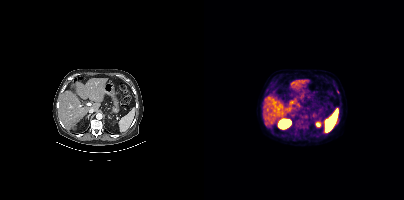
Coordinates are pixels of the whole 404×200 image, on the PET (right) panel. (showing 1 of 2 foci) Small PSMA-avid focus (2 to 4 PET voxels across) near (center x, center y): (337, 121).